Left: CT. Right: PSMA PET, same axial level, 18F-PSMA tracer. Slice position z = -574 mm.
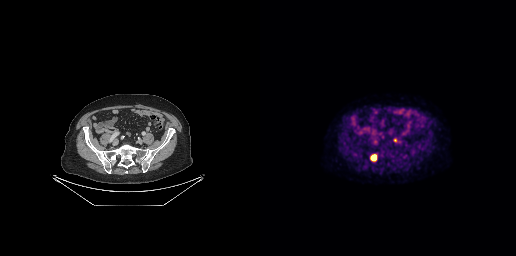
Coordinates are pixels of the whole 516×256 image, on the PET (right) panel. PSMA-avid tumor lesion bounding boxes:
| # | x0 | y0 | x1 | y1 |
|---|---|---|---|---|
| 1 | 371 | 154 | 376 | 160 |
| 2 | 393 | 138 | 397 | 142 |